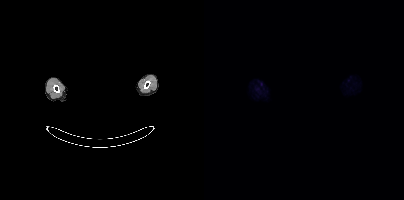
Privacy masking over the head, with the pixels inside a rectangle set to black. Left: CT. Right: PSMA PET, same axial level, 18F-PSMA tracer. Slice position z = -842 mm. PET matrix 200×200, 4.1 mm in-plane voxel size. Negative for PSMA-avid disease on this slice.